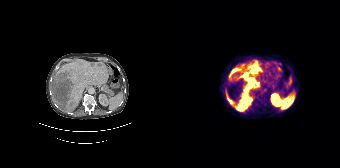
Technique: Paired axial CT (left) and PSMA PET (right), 68Ga-PSMA tracer. slice 112 of 195. PET matrix 168×168, 4.1 mm in-plane voxel size.
Findings: Coordinates are pixels of the whole 340×168 image, on the PET (right) panel. PSMA-avid tumor lesion bounding boxes (x1, y1, x2, y2): x1=226 y1=60 x2=261 y2=111 / x1=229 y1=67 x2=241 y2=78. Small PSMA-avid focus (2 to 4 PET voxels across) near (center x, center y): (242, 63).